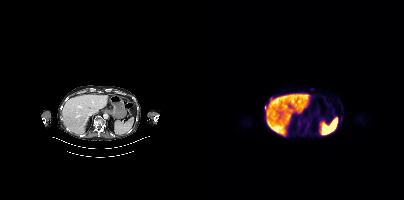
Coordinates are pixels of the whole 404×200 image, on the PET (right) panel. PSMA-avid tumor lesion bounding boxes:
| # | x0 | y0 | x1 | y1 |
|---|---|---|---|---|
| 1 | 264 | 105 | 267 | 111 |
| 2 | 298 | 121 | 301 | 125 |
| 3 | 341 | 116 | 342 | 121 |
| 4 | 307 | 123 | 309 | 127 |
Small PSMA-avid focus (2 to 4 PET voxels across) near (center x, center y): (311, 89).
Two-panel axial: CT | PSMA PET, [18F]PSMA-1007 tracer. PET matrix 200×200, 4.1 mm in-plane voxel size.